modality: PSMA PET/CT | tracer: [18F]PSMA-1007 | view: axial
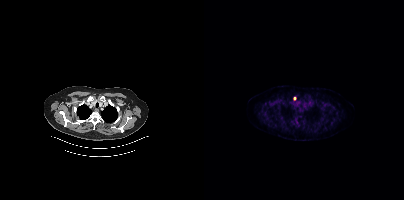
Coordinates are pixels of the whole 404×200 image, on the PET (right) panel. Small PSMA-avid focus (2 to 4 PET voxels across) near (center x, center y): (295, 98).